Paired axial CT (left) and PSMA PET (right), [18F]PSMA-1007 tracer. Acquired on Siemens Biograph mCT Flow 20. Slice position z = -1269 mm.
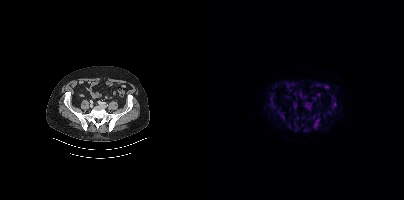
Coordinates are pixels of the whole 404×200 image, on the PET (right) panel. PSMA-avid tumor lesion bounding boxes:
| # | x0 | y0 | x1 | y1 |
|---|---|---|---|---|
| 1 | 313 | 119 | 319 | 128 |
| 2 | 270 | 103 | 274 | 107 |
| 3 | 280 | 113 | 284 | 118 |
| 4 | 314 | 113 | 318 | 117 |
| 5 | 331 | 96 | 335 | 100 |
Small PSMA-avid foci (2 to 4 PET voxels across) near (center x, center y): (328, 112); (334, 104).